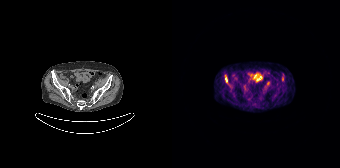
Two-panel axial: CT | PSMA PET, [68Ga]Ga-PSMA-11 tracer. Acquired on Siemens Biograph 64-4R TruePoint. Slice position z = -1154 mm.
Coordinates are pixels of the whole 340×168 image, on the PET (right) panel. PSMA-avid tumor lesion bounding boxes:
| # | x0 | y0 | x1 | y1 |
|---|---|---|---|---|
| 1 | 225 | 77 | 227 | 81 |
Small PSMA-avid focus (2 to 4 PET voxels across) near (center x, center y): (268, 83).